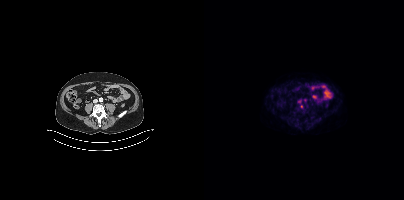
Findings: Coordinates are pixels of the whole 404×200 image, on the PET (right) panel. Small PSMA-avid focus (2 to 4 PET voxels across) near (center x, center y): (301, 106).
- Left: CT. Right: PSMA PET, same axial level, [18F]PSMA-1007 tracer
- acquired on Siemens Biograph mCT Flow 20
- PET matrix 200×200, 4.1 mm in-plane voxel size